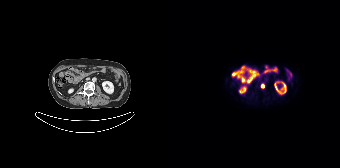
Coordinates are pixels of the whole 340×168 image, on the PET (right) panel. Small PSMA-avid focus (2 to 4 PET voxels across) near (center x, center y): (262, 85).